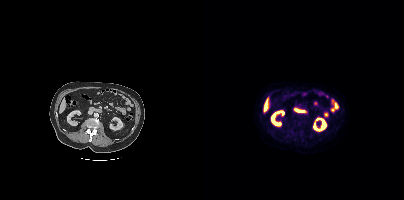
This slice has no annotated PSMA-avid lesion.
modality: PSMA PET/CT | tracer: 18F-PSMA | view: axial